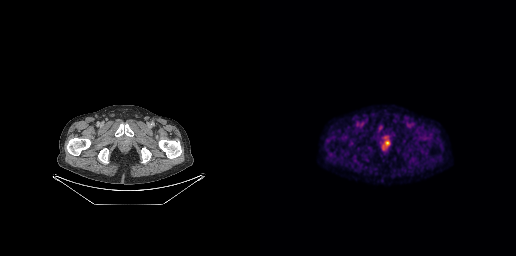
{"modality":"PSMA PET/CT","view":"axial","tracer":"18F","image_size":[516,256],"boxes_on":"pet_panel","coord_format":"x0,y0,x1,y1","lesion_bboxes":[[385,140,390,145]],"small_foci_centers":[[380,126]]}